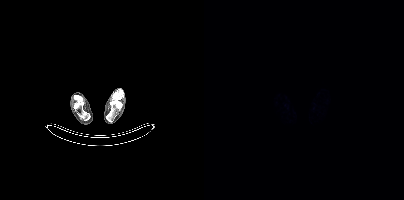
{"modality":"PSMA PET/CT","view":"axial","tracer":"18F","image_size":[404,200],"boxes_on":"pet_panel","coord_format":"x0,y0,x1,y1","psma_avid_lesions":false}